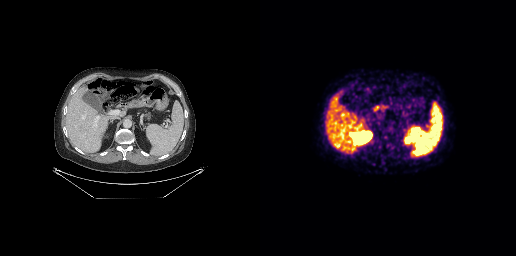
No PSMA-avid tumor lesions on this slice. Left: CT. Right: PSMA PET, same axial level, 68Ga-PSMA tracer. Acquired on GE Discovery 690. Slice position z = -611 mm. PET matrix 256×256, 2.7 mm in-plane voxel size.